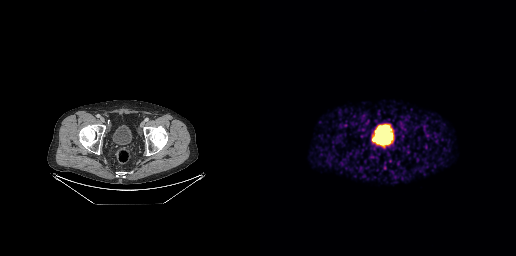
This slice has no annotated PSMA-avid lesion.